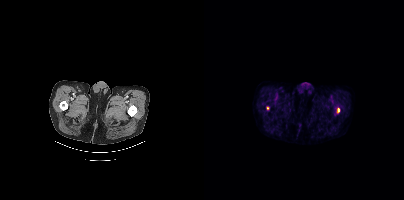
Technique: Left: CT. Right: PSMA PET, same axial level, 18F-PSMA tracer. acquired on Siemens Biograph mCT Flow 20. slice 47 of 448.
Findings: Coordinates are pixels of the whole 404×200 image, on the PET (right) panel. PSMA-avid tumor lesion bounding box (x0,y0,x1,y1): [337,108,339,112]. Small PSMA-avid focus (2 to 4 PET voxels across) near (center x, center y): (267, 107).